modality: PSMA PET/CT | tracer: 68Ga-PSMA | view: axial | PET matrix: 200×200
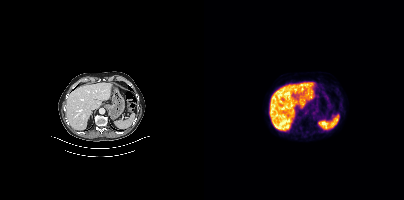
No tumor lesions annotated on this slice.